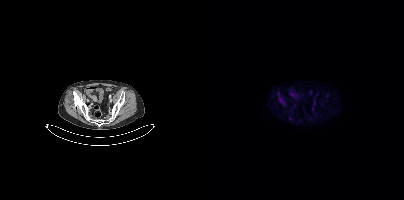
modality: PSMA PET/CT | tracer: [18F]PSMA-1007 | view: axial | PET matrix: 200×200
Coordinates are pixels of the whole 404×200 image, on the PET (right) panel. Small PSMA-avid focus (2 to 4 PET voxels across) near (center x, center y): (314, 103).